Paired axial CT (left) and PSMA PET (right), 18F-PSMA tracer.
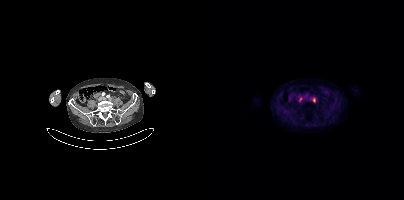
Coordinates are pixels of the whole 404×200 image, on the PET (right) panel. PSMA-avid tumor lesion bounding box (x1, y1, x2, y2): x1=312 y1=97 x2=315 y2=102. Small PSMA-avid focus (2 to 4 PET voxels across) near (center x, center y): (300, 99).